Paired axial CT (left) and PSMA PET (right), 18F tracer. PET matrix 256×256, 2.7 mm in-plane voxel size.
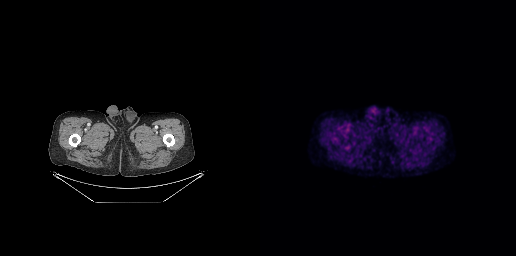
Negative for PSMA-avid disease on this slice.